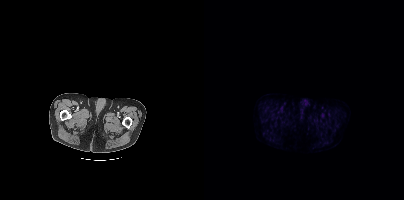
Negative for PSMA-avid disease on this slice.
modality: PSMA PET/CT | tracer: 18F-PSMA | view: axial | PET matrix: 200×200